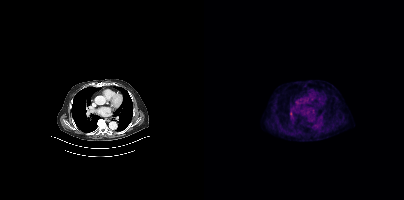
Only PSMA-avid lesion pieces thinner than 2 PET voxels on this slice (not listed). Paired axial CT (left) and PSMA PET (right), 18F-PSMA tracer. PET matrix 200×200, 4.1 mm in-plane voxel size.